Technique: Paired axial CT (left) and PSMA PET (right), 18F-PSMA tracer. acquired on Siemens Biograph mCT Flow 20. slice 180 of 403. PET matrix 200×200, 4.1 mm in-plane voxel size.
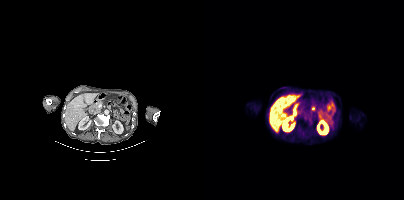
Findings: Coordinates are pixels of the whole 404×200 image, on the PET (right) panel. Small PSMA-avid focus (2 to 4 PET voxels across) near (center x, center y): (305, 118).